- Paired axial CT (left) and PSMA PET (right), [18F]PSMA-1007 tracer
- acquired on Siemens Biograph mCT Flow 20
- slice 318 of 454
- PET matrix 200×200, 4.1 mm in-plane voxel size
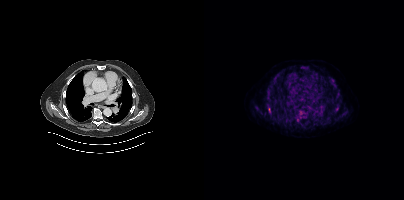
Findings: Coordinates are pixels of the whole 404×200 image, on the PET (right) panel. (showing 10 of 11 foci) PSMA-avid tumor lesion bounding boxes (x0,y0,x1,y1): [298,111,307,119]; [330,78,336,86]; [267,89,272,94]; [255,106,260,111]; [332,109,337,114]; [303,66,307,70]; [336,95,340,99]; [268,107,270,112]. Small PSMA-avid foci (2 to 4 PET voxels across) near (center x, center y): (272, 83); (328, 121).